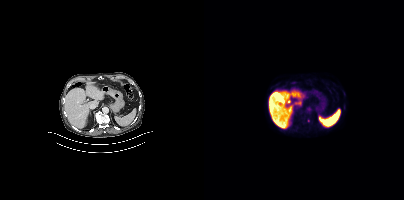
Findings: Only PSMA-avid lesion pieces thinner than 2 PET voxels on this slice (not listed).
- Two-panel axial: CT | PSMA PET, 18F-PSMA tracer
- acquired on Siemens Biograph mCT Flow 20
- slice 237 of 421